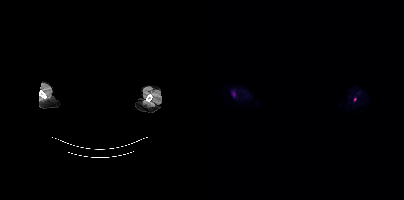
Two-panel axial: CT | PSMA PET, 18F-PSMA tracer. Acquired on Siemens Biograph mCT Flow 20. Slice 373 of 395. PET matrix 200×200, 4.1 mm in-plane voxel size. Facial anatomy redacted by setting a rectangular region of the head to black. Coordinates are pixels of the whole 404×200 image, on the PET (right) panel. Small PSMA-avid focus (2 to 4 PET voxels across) near (center x, center y): (355, 99).